Technique: Two-panel axial: CT | PSMA PET, [68Ga]Ga-PSMA-11 tracer.
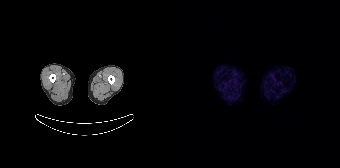
Findings: No tumor lesions annotated on this slice.